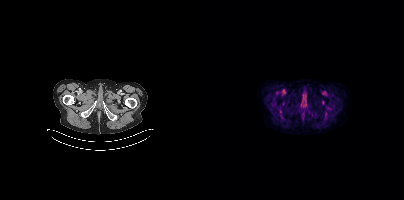
Paired axial CT (left) and PSMA PET (right), 18F tracer. Slice 41 of 429. No tumor lesions annotated on this slice.